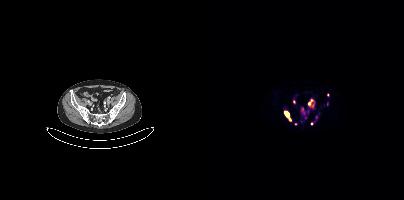
Paired axial CT (left) and PSMA PET (right), [68Ga]Ga-PSMA-11 tracer. PET matrix 200×200, 4.1 mm in-plane voxel size.
Coordinates are pixels of the whole 404×200 image, on the PET (right) panel. PSMA-avid tumor lesion bounding boxes:
| # | x0 | y0 | x1 | y1 |
|---|---|---|---|---|
| 1 | 308 | 99 | 314 | 108 |
| 2 | 284 | 111 | 291 | 121 |
| 3 | 303 | 113 | 306 | 118 |
Small PSMA-avid foci (2 to 4 PET voxels across) near (center x, center y): (294, 101); (316, 117); (327, 95); (327, 104); (308, 111); (311, 123); (302, 108); (295, 123).